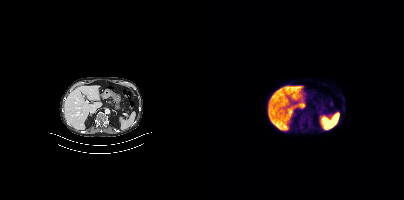
- Paired axial CT (left) and PSMA PET (right), [18F]PSMA-1007 tracer
- acquired on Siemens Biograph mCT Flow 20
Findings: Coordinates are pixels of the whole 404×200 image, on the PET (right) panel. PSMA-avid tumor lesion bounding box (x0, y0)-(x1, y1): (306, 117)-(311, 121).